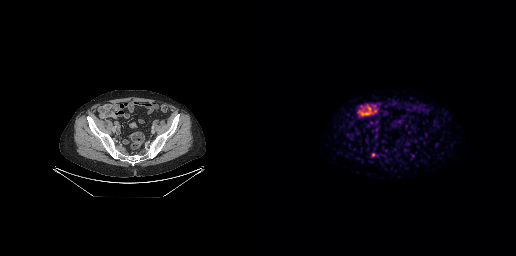
Coordinates are pixels of the whole 516×256 image, on the PET (right) panel. Small PSMA-avid focus (2 to 4 PET voxels across) near (center x, center y): (373, 154).